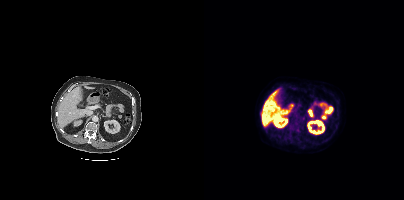
Left: CT. Right: PSMA PET, same axial level, 18F-PSMA tracer. PET matrix 200×200, 4.1 mm in-plane voxel size. Negative for PSMA-avid disease on this slice.